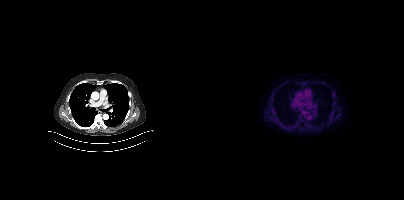
modality: PSMA PET/CT | tracer: 18F-PSMA | view: axial | PET matrix: 200×200
Negative for PSMA-avid disease on this slice.